modality: PSMA PET/CT | tracer: [18F]PSMA-1007 | view: axial | PET matrix: 200×200
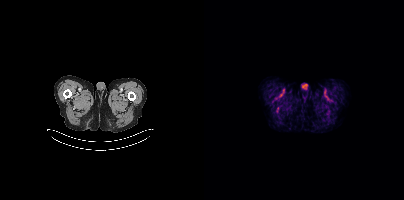
This slice has no annotated PSMA-avid lesion.